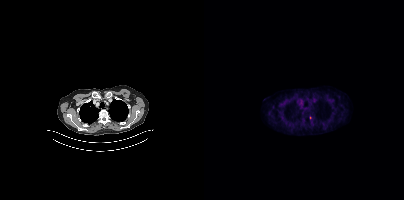
Only PSMA-avid lesion pieces thinner than 2 PET voxels on this slice (not listed). Two-panel axial: CT | PSMA PET, 18F tracer. Acquired on Siemens Biograph mCT Flow 20. PET matrix 200×200, 4.1 mm in-plane voxel size.